modality: PSMA PET/CT | tracer: 18F | view: axial
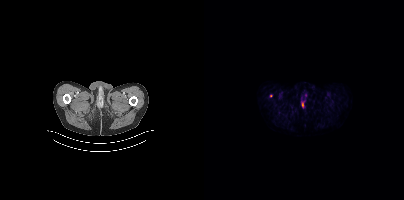
Coordinates are pixels of the whole 404×200 image, on the PET (right) panel. (showing 2 of 3 foci) PSMA-avid tumor lesion bounding box (x0,y0,x1,y1): [301,101,304,107]. Small PSMA-avid focus (2 to 4 PET voxels across) near (center x, center y): (270, 95).